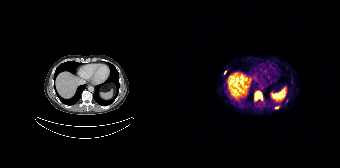
Coordinates are pixels of the whole 340×168 image, on the PET (right) panel. (showing 4 of 7 foci) PSMA-avid tumor lesion bounding box (x1, y1, x2, y2): x1=255 y1=91 x2=262 y2=100. Small PSMA-avid foci (2 to 4 PET voxels across) near (center x, center y): (225, 72); (276, 107); (286, 100).